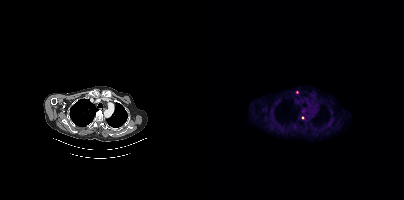
Coordinates are pixels of the whole 404×200 image, on the PET (right) panel. Small PSMA-avid foci (2 to 4 PET voxels across) near (center x, center y): (303, 117); (297, 92).
modality: PSMA PET/CT | tracer: [18F]PSMA-1007 | view: axial | PET matrix: 200×200